Technique: Paired axial CT (left) and PSMA PET (right), [68Ga]Ga-PSMA-11 tracer. PET matrix 168×168, 4.1 mm in-plane voxel size.
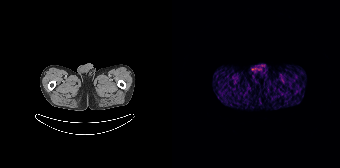
Findings: No PSMA-avid tumor lesions on this slice.